Technique: Paired axial CT (left) and PSMA PET (right), 18F tracer. acquired on GE Discovery 690. slice 55 of 263. PET matrix 256×256, 2.7 mm in-plane voxel size.
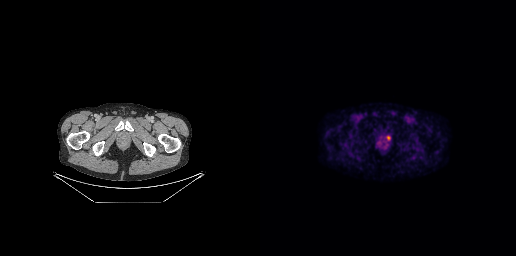
Findings: Coordinates are pixels of the whole 516×256 image, on the PET (right) panel. Small PSMA-avid focus (2 to 4 PET voxels across) near (center x, center y): (388, 137).